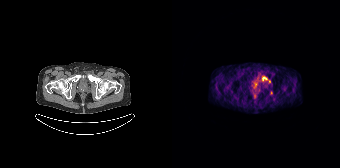
{"modality":"PSMA PET/CT","view":"axial","tracer":"[68Ga]Ga-PSMA-11","image_size":[340,168],"boxes_on":"pet_panel","coord_format":"x0,y0,x1,y1","lesion_bboxes":[[262,76,270,82]],"small_foci_centers":[[271,92]]}